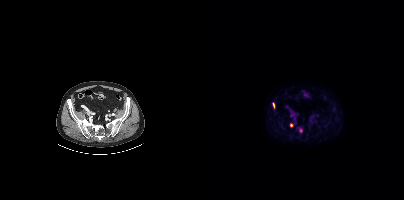
Coordinates are pixels of the whole 404×200 image, on the PET (right) panel. PSMA-avid tumor lesion bounding boxes (x0, y0)-(x1, y1): (290, 123)-(293, 127) / (272, 103)-(274, 108). Small PSMA-avid focus (2 to 4 PET voxels across) near (center x, center y): (301, 130).